- Left: CT. Right: PSMA PET, same axial level, 18F tracer
- acquired on Siemens Biograph mCT Flow 20
- PET matrix 200×200, 4.1 mm in-plane voxel size
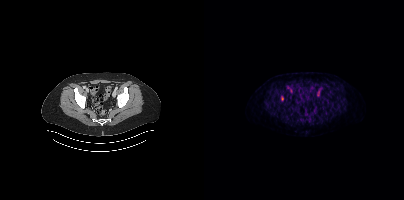
Findings: Coordinates are pixels of the whole 404×200 image, on the PET (right) panel. PSMA-avid tumor lesion bounding box (x0, y0)-(x1, y1): (281, 96)-(283, 100).